Left: CT. Right: PSMA PET, same axial level, [68Ga]Ga-PSMA-11 tracer. Acquired on Siemens Biograph 64-4R TruePoint.
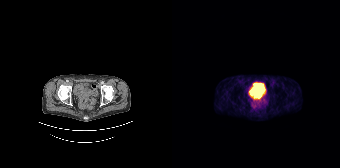
This slice has no annotated PSMA-avid lesion.